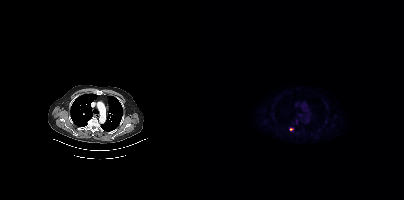
Coordinates are pixels of the whole 404×200 image, on the PET (right) panel. Small PSMA-avid focus (2 to 4 PET voxels across) near (center x, center y): (291, 129).